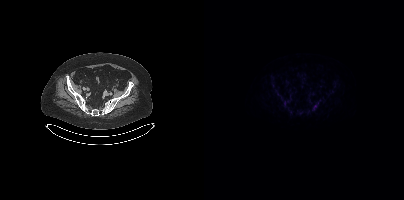
Findings: Negative for PSMA-avid disease on this slice.
Technique: Left: CT. Right: PSMA PET, same axial level, 18F tracer. acquired on Siemens Biograph mCT Flow 20.